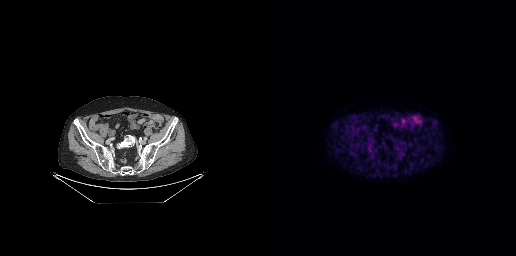
This slice has no annotated PSMA-avid lesion.
modality: PSMA PET/CT | tracer: [18F]PSMA-1007 | view: axial | PET matrix: 256×256